Technique: Two-panel axial: CT | PSMA PET, 18F tracer. slice 125 of 165.
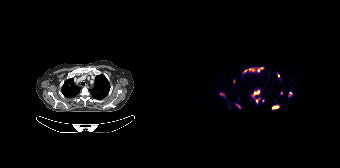
Findings: Coordinates are pixels of the whole 340×168 image, on the PET (right) panel. PSMA-avid tumor lesion bounding boxes (x1, y1, x2, y2): x1=251 y1=89 x2=260 y2=103 / x1=243 y1=67 x2=264 y2=72 / x1=271 y1=105 x2=279 y2=109 / x1=288 y1=91 x2=292 y2=97 / x1=220 y1=92 x2=224 y2=96 / x1=276 y1=73 x2=280 y2=78 / x1=236 y1=104 x2=240 y2=108. Small PSMA-avid foci (2 to 4 PET voxels across) near (center x, center y): (263, 100) / (281, 93) / (233, 81).